de-identification: head region blanked (face removed) | modality: PSMA PET/CT | tracer: 68Ga-PSMA | view: axial
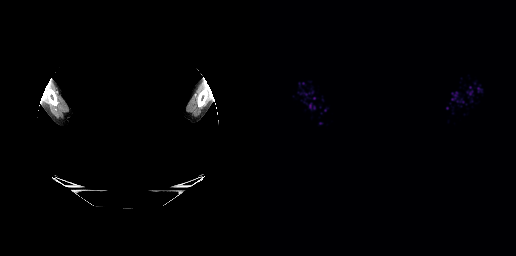
Negative for PSMA-avid disease on this slice.